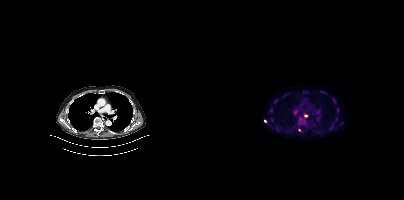
Coordinates are pixels of the whole 404×200 image, on the PET (right) panel. (showing 10 of 12 foci) PSMA-avid tumor lesion bounding boxes (x1, y1, x2, y2): x1=264 y1=119 x2=267 y2=123 | x1=332 y1=98 x2=335 y2=102 | x1=336 y1=108 x2=339 y2=112. Small PSMA-avid foci (2 to 4 PET voxels across) near (center x, center y): (301, 119) | (271, 110) | (306, 115) | (271, 120) | (304, 91) | (275, 101) | (299, 129).